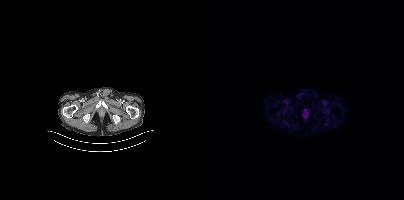
- Left: CT. Right: PSMA PET, same axial level, 18F tracer
- acquired on Siemens Biograph mCT Flow 20
- slice 57 of 389
- PET matrix 200×200, 4.1 mm in-plane voxel size
Findings: No tumor lesions annotated on this slice.